Paired axial CT (left) and PSMA PET (right), 18F tracer. Slice 236 of 263. PET matrix 256×256, 2.7 mm in-plane voxel size. Privacy masking over the head, with the pixels inside a rectangle set to black.
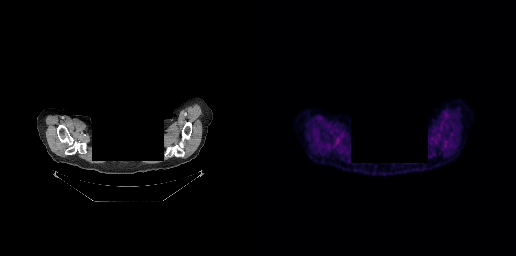
No PSMA-avid tumor lesions on this slice.